- Left: CT. Right: PSMA PET, same axial level, 18F tracer
- acquired on GE Discovery 690
- slice position z = -353 mm
- PET matrix 256×256, 2.7 mm in-plane voxel size
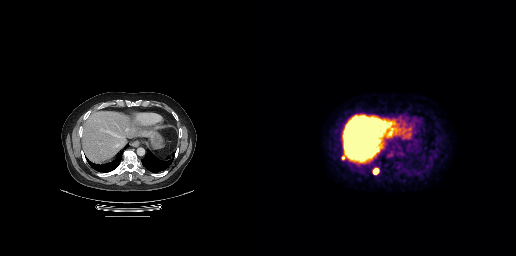
Findings: Coordinates are pixels of the whole 516×256 image, on the PET (right) panel. PSMA-avid tumor lesion bounding boxes (x0, y0)-(x1, y1): (373, 168)-(378, 174) / (341, 156)-(345, 159).